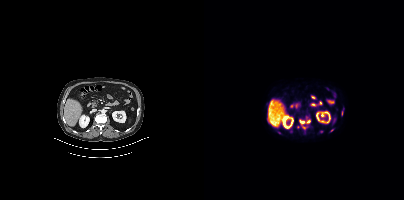
Technique: Left: CT. Right: PSMA PET, same axial level, [18F]PSMA-1007 tracer. PET matrix 200×200, 4.1 mm in-plane voxel size.
Findings: Coordinates are pixels of the whole 404×200 image, on the PET (right) panel. PSMA-avid tumor lesion bounding box (x0, y0)-(x1, y1): (300, 120)-(304, 123). Small PSMA-avid focus (2 to 4 PET voxels across) near (center x, center y): (308, 121).